modality: PSMA PET/CT | tracer: [18F]PSMA-1007 | view: axial | PET matrix: 200×200
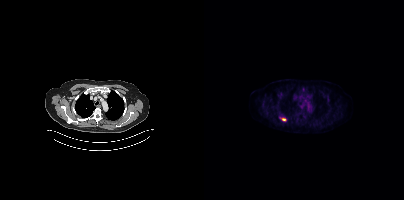
Coordinates are pixels of the whole 404×200 image, on the PET (right) panel. PSMA-avid tumor lesion bounding box (x1, y1, x2, y2): x1=280 y1=117 x2=286 y2=121.